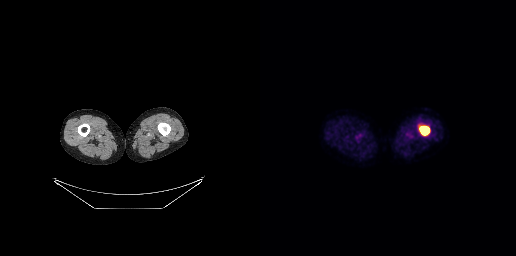
modality: PSMA PET/CT | tracer: 18F | view: axial
Coordinates are pixels of the whole 516×256 image, on the PET (right) panel. PSMA-avid tumor lesion bounding box (x1, y1, x2, y2): x1=419 y1=126 x2=429 y2=135.